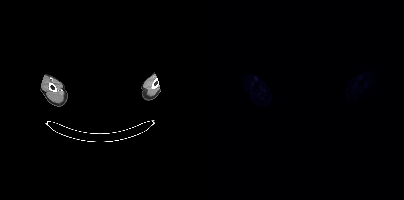
{"modality":"PSMA PET/CT","view":"axial","tracer":"18F","image_size":[404,200],"boxes_on":"pet_panel","coord_format":"x0,y0,x1,y1","deidentification":"rectangular block over head set to black","psma_avid_lesions":false}